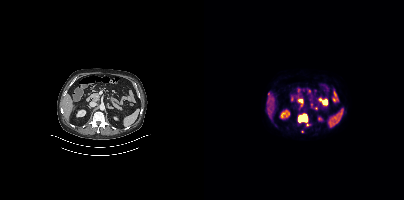
Coordinates are pixels of the whole 404×200 image, on the PET (right) panel. PSMA-avid tumor lesion bounding boxes (partial; 2 more foci not listed):
| # | x0 | y0 | x1 | y1 |
|---|---|---|---|---|
| 1 | 298 | 113 | 307 | 122 |
Left: CT. Right: PSMA PET, same axial level, [18F]PSMA-1007 tracer. Slice 221 of 444.